Two-panel axial: CT | PSMA PET, [18F]PSMA-1007 tracer. PET matrix 200×200, 4.1 mm in-plane voxel size. An anonymization step blacked out a rectangle over the head in this scan.
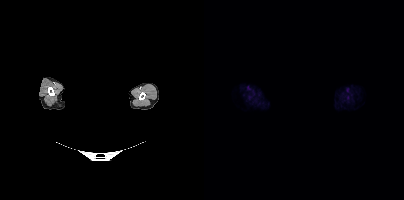
No tumor lesions annotated on this slice.